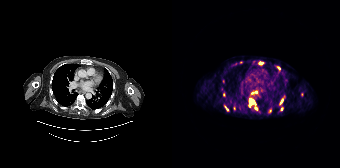
- Two-panel axial: CT | PSMA PET, 68Ga-PSMA tracer
- acquired on Siemens Biograph 64-4R TruePoint
- slice position z = -380 mm
- PET matrix 168×168, 4.1 mm in-plane voxel size
Findings: Coordinates are pixels of the whole 340×168 image, on the PET (right) panel. (showing 7 of 9 foci) PSMA-avid tumor lesion bounding box (x0,y0,x1,y1): [249,99,254,106]. Small PSMA-avid foci (2 to 4 PET voxels across) near (center x, center y): (260, 63); (255, 92); (256, 108); (278, 68); (281, 101); (281, 108).